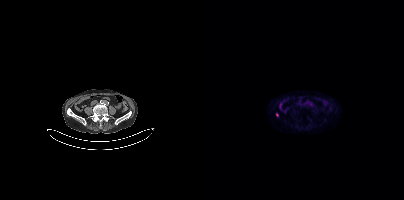
Two-panel axial: CT | PSMA PET, 18F-PSMA tracer. Acquired on Siemens Biograph mCT Flow 20. Coordinates are pixels of the whole 404×200 image, on the PET (right) panel. Small PSMA-avid focus (2 to 4 PET voxels across) near (center x, center y): (277, 114).